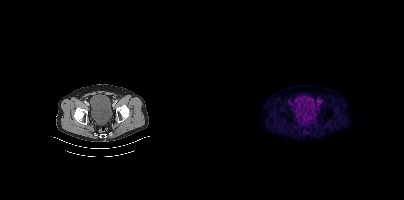
modality: PSMA PET/CT | tracer: 18F | view: axial
Only PSMA-avid lesion pieces thinner than 2 PET voxels on this slice (not listed).